Technique: Paired axial CT (left) and PSMA PET (right), [18F]PSMA-1007 tracer. acquired on Siemens Biograph 64-4R TruePoint. slice 43 of 135.
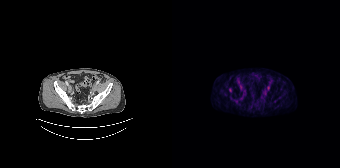
Findings: Coordinates are pixels of the whole 340×168 image, on the PET (right) panel. PSMA-avid tumor lesion bounding box (x0, y0)-(x1, y1): (267, 85)-(269, 89). Small PSMA-avid focus (2 to 4 PET voxels across) near (center x, center y): (230, 90).